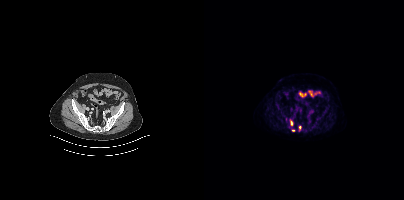
{"modality":"PSMA PET/CT","view":"axial","tracer":"18F-PSMA","image_size":[404,200],"boxes_on":"pet_panel","coord_format":"x0,y0,x1,y1","lesion_bboxes":[[291,121,292,125]],"small_foci_centers":[[299,127],[293,130]]}